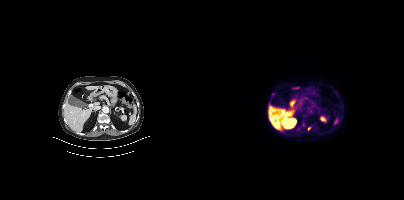
modality: PSMA PET/CT | tracer: 18F-PSMA | view: axial
Coordinates are pixels of the whole 404×200 image, on the PET (right) panel. Small PSMA-avid foci (2 to 4 PET voxels across) near (center x, center y): (309, 128) | (273, 94) | (298, 128).